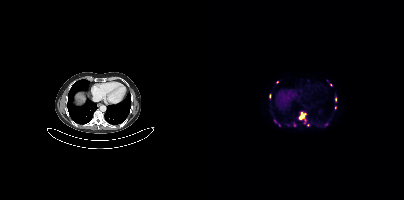
Coordinates are pixels of the whole 404×200 image, on the PET (right) panel. (showing 7 of 11 foci) PSMA-avid tumor lesion bounding boxes (x0,y0,x1,y1): [299,113,306,121]; [293,122,296,126]. Small PSMA-avid foci (2 to 4 PET voxels across) near (center x, center y): (335, 100); (335, 107); (279, 125); (277, 81); (308, 124).